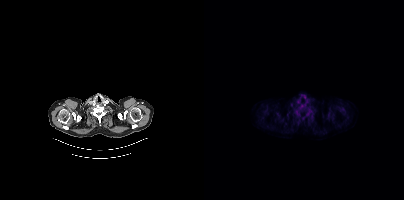
{"image_size":[404,200],"boxes_on":"pet_panel","coord_format":"x0,y0,x1,y1","lesion_bboxes":[],"small_foci_centers":[[301,107]],"modality":"PSMA PET/CT","view":"axial","tracer":"18F-PSMA"}